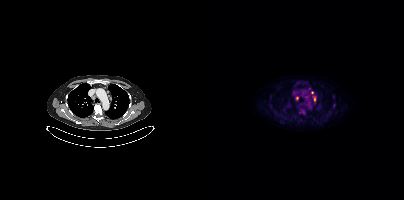
- Left: CT. Right: PSMA PET, same axial level, 18F-PSMA tracer
- PET matrix 200×200, 4.1 mm in-plane voxel size
Findings: Coordinates are pixels of the whole 404×200 image, on the PET (right) panel. PSMA-avid tumor lesion bounding boxes (x0, y0)-(x1, y1): (299, 108)-(305, 114); (296, 96)-(298, 100); (313, 96)-(315, 101). Small PSMA-avid foci (2 to 4 PET voxels across) near (center x, center y): (309, 88); (334, 104); (312, 92).